Paired axial CT (left) and PSMA PET (right), [18F]PSMA-1007 tracer. Acquired on Siemens Biograph mCT Flow 20. De-identified by setting a box covering the face to black before release.
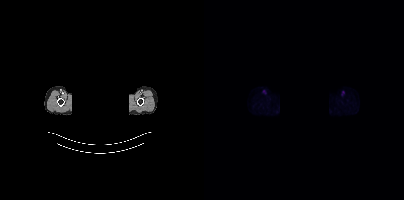
Negative for PSMA-avid disease on this slice.